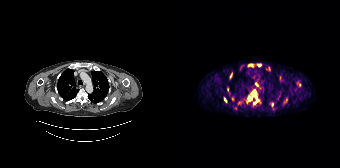
{"modality":"PSMA PET/CT","view":"axial","tracer":"[68Ga]Ga-PSMA-11","image_size":[340,168],"boxes_on":"pet_panel","coord_format":"x0,y0,x1,y1","partial":true,"lesion_bboxes":[[247,90,259,104],[266,67,270,70],[257,64,261,66],[224,97,227,101],[248,64,252,66]],"small_foci_centers":[[256,84],[232,98],[230,75],[272,104],[229,93]]}